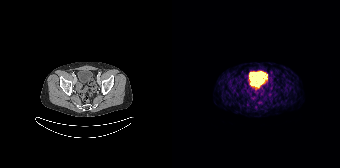
modality: PSMA PET/CT | tracer: [68Ga]Ga-PSMA-11 | view: axial | PET matrix: 168×168
No tumor lesions annotated on this slice.